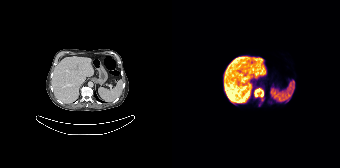
modality: PSMA PET/CT | tracer: 18F | view: axial | PET matrix: 168×168
Coordinates are pixels of the whole 340×168 image, on the PET (right) panel. PSMA-avid tumor lesion bounding box (x1, y1, x2, y2): x1=253 y1=87 x2=264 y2=102.